- Paired axial CT (left) and PSMA PET (right), 18F-PSMA tracer
- acquired on Siemens Biograph mCT Flow 20
- slice position z = -297 mm
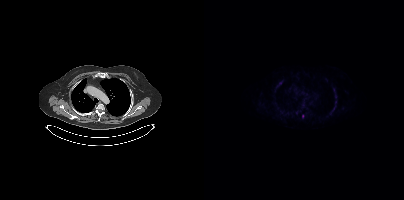
Findings: Coordinates are pixels of the whole 404×200 image, on the PET (right) panel. Small PSMA-avid focus (2 to 4 PET voxels across) near (center x, center y): (302, 116).